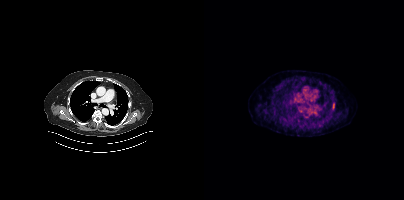
Coordinates are pixels of the whole 404×200 image, on the PET (right) panel. PSMA-avid tumor lesion bounding box (x0, y0)-(x1, y1): (333, 103)-(334, 108).